- Two-panel axial: CT | PSMA PET, [18F]PSMA-1007 tracer
- acquired on GE Discovery 690
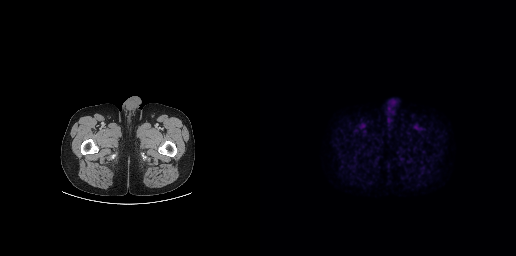
Findings: No tumor lesions annotated on this slice.